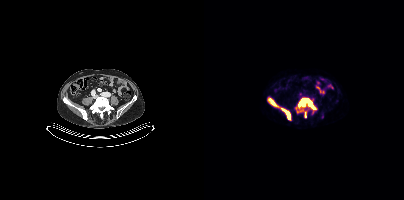
Findings: Coordinates are pixels of the whole 404×200 image, on the PET (right) panel. (showing 5 of 6 foci) PSMA-avid tumor lesion bounding boxes (x0,y0,x1,y1): [296,98,315,112], [281,108,290,119], [269,98,276,106], [305,112,306,117]. Small PSMA-avid focus (2 to 4 PET voxels across) near (center x, center y): (312, 112).
- Two-panel axial: CT | PSMA PET, [18F]PSMA-1007 tracer
- acquired on Siemens Biograph mCT Flow 20
- PET matrix 200×200, 4.1 mm in-plane voxel size